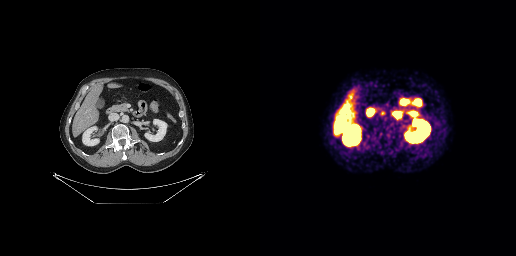
Left: CT. Right: PSMA PET, same axial level, 68Ga-PSMA tracer. Slice position z = -703 mm. PET matrix 256×256, 2.7 mm in-plane voxel size. Coordinates are pixels of the whole 516×256 image, on the PET (right) panel. Small PSMA-avid focus (2 to 4 PET voxels across) near (center x, center y): (382, 113).